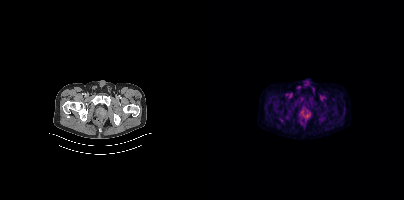
- Paired axial CT (left) and PSMA PET (right), 18F tracer
- PET matrix 200×200, 4.1 mm in-plane voxel size
Findings: Coordinates are pixels of the whole 404×200 image, on the PET (right) panel. PSMA-avid tumor lesion bounding box (x0, y0)-(x1, y1): (300, 110)-(308, 117).